- Two-panel axial: CT | PSMA PET, 18F tracer
- slice position z = -557 mm
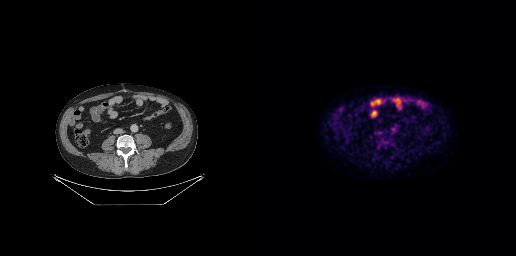
Findings: Negative for PSMA-avid disease on this slice.